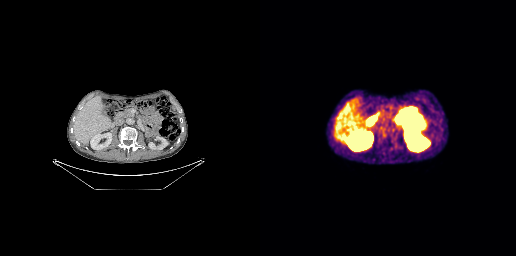
Findings: No tumor lesions annotated on this slice.
Technique: Two-panel axial: CT | PSMA PET, [18F]PSMA-1007 tracer. slice 121 of 263. PET matrix 256×256, 2.7 mm in-plane voxel size.